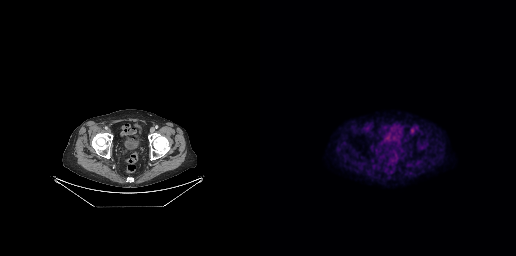
No PSMA-avid tumor lesions on this slice.